Technique: Paired axial CT (left) and PSMA PET (right), [18F]PSMA-1007 tracer. slice position z = -1250 mm.
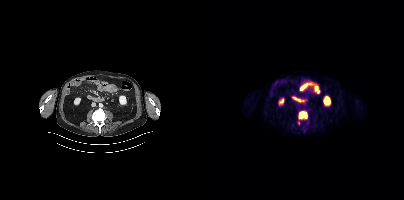
Findings: Coordinates are pixels of the whole 404×200 image, on the PET (right) panel. PSMA-avid tumor lesion bounding box (x1, y1, x2, y2): x1=299 y1=111 x2=307 y2=118.